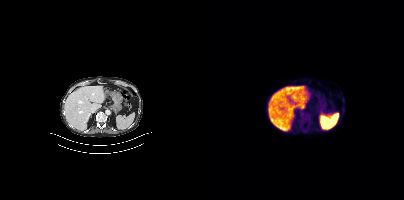
{"image_size":[404,200],"boxes_on":"pet_panel","coord_format":"x0,y0,x1,y1","psma_avid_lesions":false,"modality":"PSMA PET/CT","view":"axial","tracer":"18F-PSMA"}